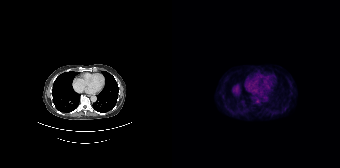
{"modality":"PSMA PET/CT","view":"axial","tracer":"18F-PSMA","image_size":[340,168],"boxes_on":"pet_panel","coord_format":"x0,y0,x1,y1","partial":true,"lesion_bboxes":[]}